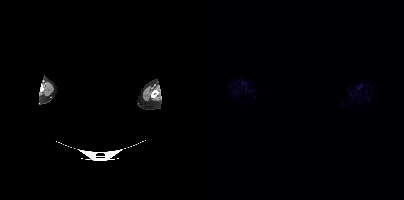
Facial anatomy redacted by setting a rectangular region of the head to black.
This slice has no annotated PSMA-avid lesion.